Paired axial CT (left) and PSMA PET (right), 68Ga-PSMA tracer.
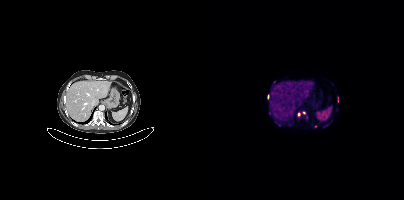
Coordinates are pixels of the whole 404×200 image, on the PET (right) panel. PSMA-avid tumor lesion bounding boxes (partial; 1 more focus not listed):
| # | x0 | y0 | x1 | y1 |
|---|---|---|---|---|
| 1 | 305 | 115 | 307 | 119 |
| 2 | 337 | 97 | 338 | 102 |
Small PSMA-avid foci (2 to 4 PET voxels across) near (center x, center y): (274, 82); (269, 113); (304, 112); (315, 126); (298, 114).